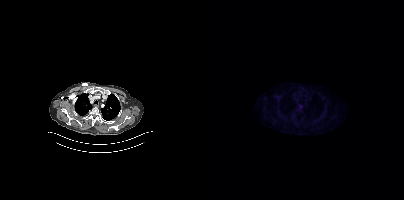
Left: CT. Right: PSMA PET, same axial level, [18F]PSMA-1007 tracer. Slice 290 of 383. PET matrix 200×200, 4.1 mm in-plane voxel size. No tumor lesions annotated on this slice.